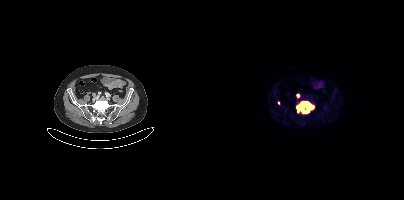
{"modality":"PSMA PET/CT","view":"axial","tracer":"18F-PSMA","image_size":[404,200],"boxes_on":"pet_panel","coord_format":"x0,y0,x1,y1","partial":true,"lesion_bboxes":[[297,102,314,112]],"small_foci_centers":[[278,102]]}